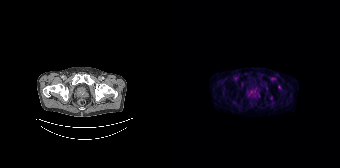
{"image_size":[340,168],"boxes_on":"pet_panel","coord_format":"x0,y0,x1,y1","lesion_bboxes":[],"small_foci_centers":[[279,87],[271,97]],"modality":"PSMA PET/CT","view":"axial","tracer":"18F"}